Paired axial CT (left) and PSMA PET (right), 18F-PSMA tracer. Acquired on Siemens Biograph 64-4R TruePoint. Slice 38 of 195.
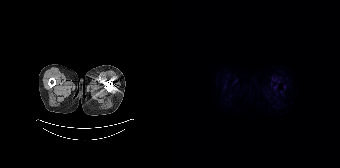
Negative for PSMA-avid disease on this slice.